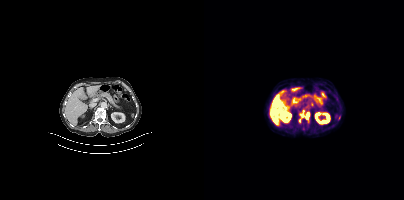
Technique: Paired axial CT (left) and PSMA PET (right), 18F tracer. slice 193 of 407.
Findings: Coordinates are pixels of the whole 404×200 image, on the PET (right) panel. PSMA-avid tumor lesion bounding box (x1, y1, x2, y2): x1=300 y1=110 x2=309 y2=119. Small PSMA-avid focus (2 to 4 PET voxels across) near (center x, center y): (299, 120).